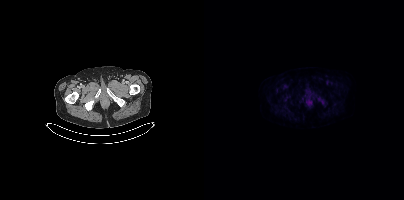
- Paired axial CT (left) and PSMA PET (right), 18F-PSMA tracer
Findings: This slice has no annotated PSMA-avid lesion.